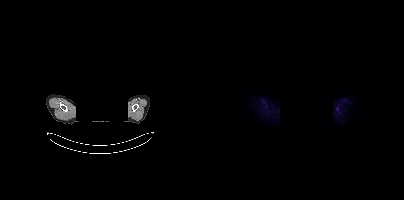
Facial anatomy redacted by setting a rectangular region of the head to black. Left: CT. Right: PSMA PET, same axial level, [18F]PSMA-1007 tracer. Slice 375 of 425. Coordinates are pixels of the whole 404×200 image, on the PET (right) panel. Small PSMA-avid focus (2 to 4 PET voxels across) near (center x, center y): (337, 109).